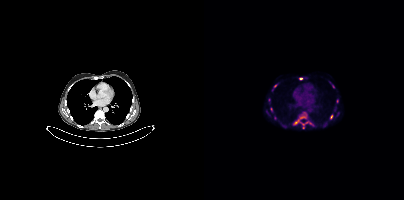
Coordinates are pixels of the whole 404×200 image, on the PET (right) panel. (showing 7 of 10 foci) PSMA-avid tumor lesion bounding boxes (x0,y0,x1,y1): [293,113,311,125] [330,114,333,119] [270,107,272,111]. Small PSMA-avid foci (2 to 4 PET voxels across) near (center x, center y): (300, 78) (275, 86) (333, 86) (303, 127).